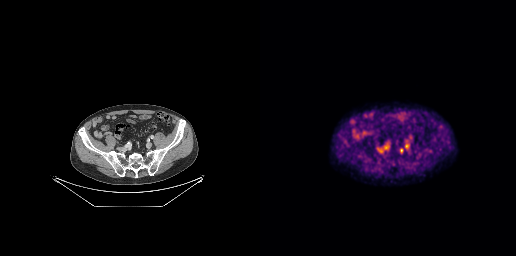
Coordinates are pixels of the whole 516×256 image, on the PET (right) panel. Small PSMA-avid focus (2 to 4 PET voxels across) near (center x, center y): (401, 150). Left: CT. Right: PSMA PET, same axial level, 18F tracer. Acquired on GE Discovery 690.